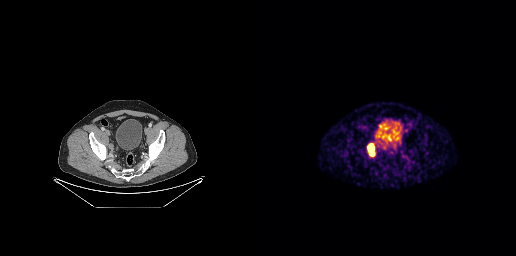
{"modality":"PSMA PET/CT","view":"axial","tracer":"68Ga","image_size":[516,256],"boxes_on":"pet_panel","coord_format":"x0,y0,x1,y1","lesion_bboxes":[[367,143,375,156]]}